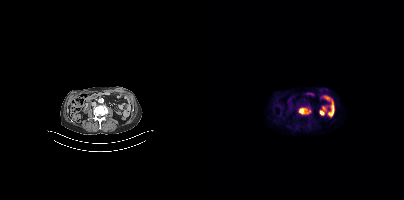
Coordinates are pixels of the whole 404×200 image, on the PET (right) panel. PSMA-avid tumor lesion bounding box (x0,y0,x1,y1): [298,108,310,114]. Paired axial CT (left) and PSMA PET (right), [18F]PSMA-1007 tracer.